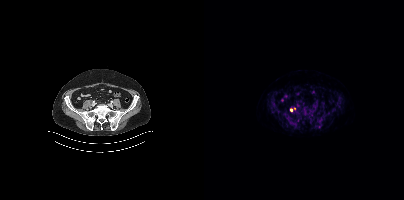
- Two-panel axial: CT | PSMA PET, [18F]PSMA-1007 tracer
- PET matrix 200×200, 4.1 mm in-plane voxel size
Findings: Coordinates are pixels of the whole 404×200 image, on the PET (right) panel. Small PSMA-avid foci (2 to 4 PET voxels across) near (center x, center y): (291, 109); (294, 108).